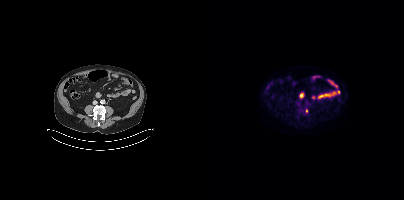
- Paired axial CT (left) and PSMA PET (right), 18F-PSMA tracer
Findings: Coordinates are pixels of the whole 404×200 image, on the PET (right) panel. Small PSMA-avid focus (2 to 4 PET voxels across) near (center x, center y): (306, 110).